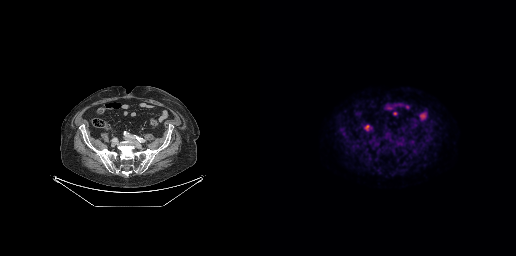
No tumor lesions annotated on this slice.